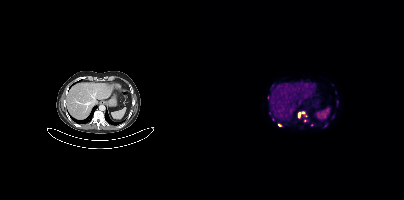
Left: CT. Right: PSMA PET, same axial level, [68Ga]Ga-PSMA-11 tracer. Acquired on Siemens Biograph mCT Flow 20. PET matrix 200×200, 4.1 mm in-plane voxel size.
Coordinates are pixels of the whole 404×200 image, on the PET (right) panel. PSMA-avid tumor lesion bounding boxes (partial; 2 more foci not listed):
| # | x0 | y0 | x1 | y1 |
|---|---|---|---|---|
| 1 | 298 | 112 | 300 | 117 |
Small PSMA-avid foci (2 to 4 PET voxels across) near (center x, center y): (303, 112); (279, 125); (269, 113); (337, 103); (306, 116); (311, 124); (325, 125).